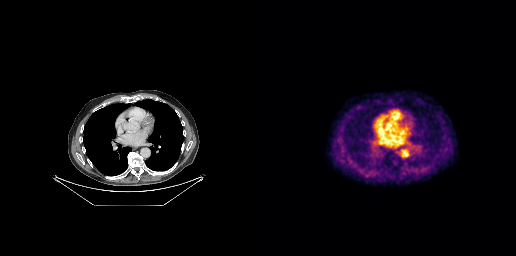
- Paired axial CT (left) and PSMA PET (right), 18F tracer
- acquired on GE Discovery 690
- slice 178 of 263
Findings: No PSMA-avid tumor lesions on this slice.